- Left: CT. Right: PSMA PET, same axial level, 18F tracer
- slice position z = -1242 mm
- PET matrix 200×200, 4.1 mm in-plane voxel size
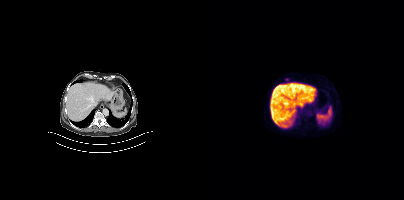
Findings: Coordinates are pixels of the whole 404×200 image, on the PET (right) panel. Small PSMA-avid focus (2 to 4 PET voxels across) near (center x, center y): (286, 79).